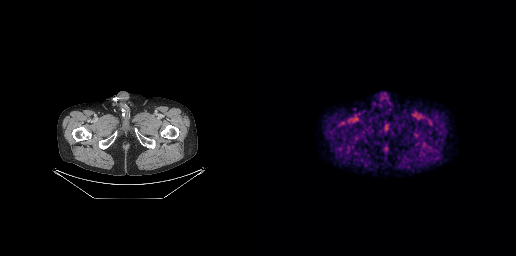
Paired axial CT (left) and PSMA PET (right), 18F tracer. PET matrix 256×256, 2.7 mm in-plane voxel size. This slice has no annotated PSMA-avid lesion.